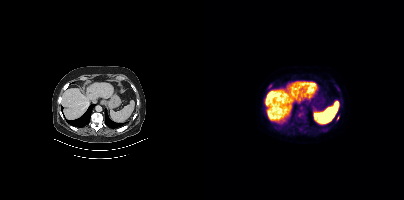
{"modality":"PSMA PET/CT","view":"axial","tracer":"18F-PSMA","image_size":[404,200],"boxes_on":"pet_panel","coord_format":"x0,y0,x1,y1","lesion_bboxes":[[297,112,306,123],[268,84,272,88],[336,86,340,90],[323,128,326,132],[299,127,302,131]],"small_foci_centers":[[297,124],[337,117]]}